Left: CT. Right: PSMA PET, same axial level, [18F]PSMA-1007 tracer. PET matrix 200×200, 4.1 mm in-plane voxel size.
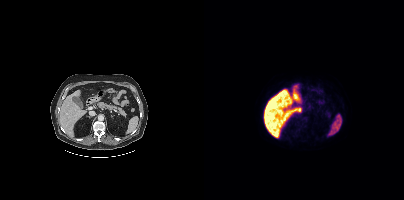
This slice has no annotated PSMA-avid lesion.